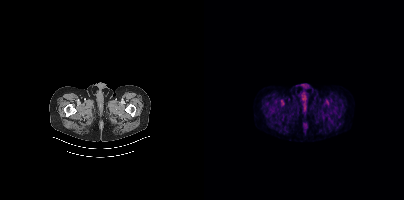
Left: CT. Right: PSMA PET, same axial level, 18F tracer. PET matrix 200×200, 4.1 mm in-plane voxel size. No PSMA-avid tumor lesions on this slice.